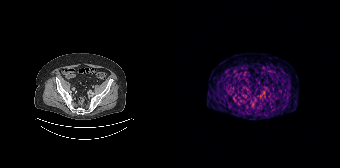
Technique: Two-panel axial: CT | PSMA PET, 68Ga tracer. acquired on Siemens Biograph 64-4R TruePoint. slice 42 of 165.
Findings: Negative for PSMA-avid disease on this slice.